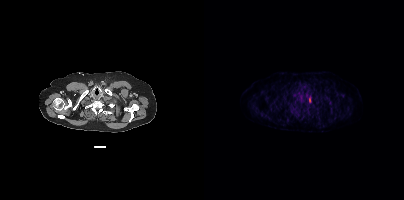
{"modality":"PSMA PET/CT","view":"axial","tracer":"18F-PSMA","image_size":[404,200],"boxes_on":"pet_panel","coord_format":"x0,y0,x1,y1","lesion_bboxes":[],"small_foci_centers":[[293,94],[330,103],[296,109]]}